Left: CT. Right: PSMA PET, same axial level, 18F tracer. Slice 233 of 299.
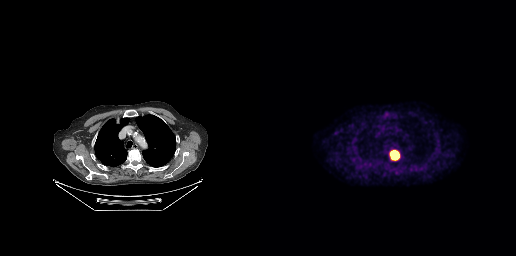
Coordinates are pixels of the whole 516×256 image, on the PET (right) panel. PSMA-avid tumor lesion bounding box (x1, y1, x2, y2): x1=391 y1=151 x2=398 y2=159.